Technique: Left: CT. Right: PSMA PET, same axial level, 18F tracer. slice position z = -164 mm. PET matrix 200×200, 4.1 mm in-plane voxel size.
Note: Face de-identified by blanking a block of the head.
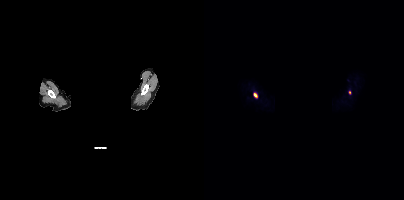
Findings: Coordinates are pixels of the whole 404×200 image, on the PET (right) panel. PSMA-avid tumor lesion bounding box (x0, y0)-(x1, y1): (253, 93)-(257, 97). Small PSMA-avid focus (2 to 4 PET voxels across) near (center x, center y): (349, 92).